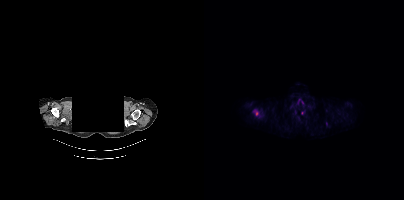
An anonymization step blacked out a rectangle over the head in this scan. Paired axial CT (left) and PSMA PET (right), 18F-PSMA tracer. Coordinates are pixels of the whole 404×200 image, on the PET (right) panel. (showing 1 of 3 foci) PSMA-avid tumor lesion bounding box (x0, y0)-(x1, y1): (254, 110)-(258, 115).